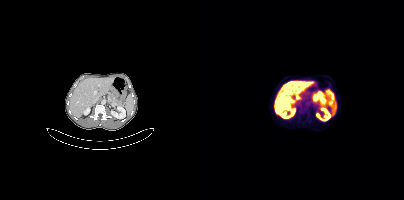
Technique: Paired axial CT (left) and PSMA PET (right), [18F]PSMA-1007 tracer. slice position z = -1196 mm.
Findings: Coordinates are pixels of the whole 404×200 image, on the PET (right) panel. PSMA-avid tumor lesion bounding box (x0, y0)-(x1, y1): (299, 105)-(307, 113).